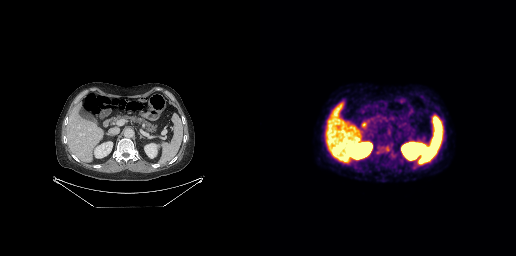
No PSMA-avid tumor lesions on this slice. Two-panel axial: CT | PSMA PET, 18F tracer. Acquired on GE Discovery 690.